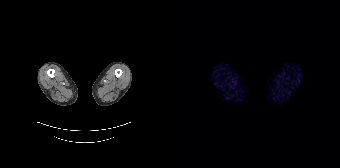
Left: CT. Right: PSMA PET, same axial level, 68Ga tracer. Acquired on Siemens Biograph 64-4R TruePoint. Slice 6 of 195. No PSMA-avid tumor lesions on this slice.